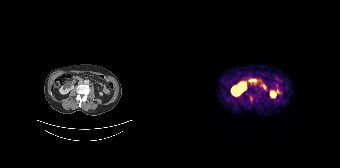
Technique: Two-panel axial: CT | PSMA PET, 68Ga tracer. PET matrix 168×168, 4.1 mm in-plane voxel size.
Findings: Coordinates are pixels of the whole 340×168 image, on the PET (right) panel. Small PSMA-avid focus (2 to 4 PET voxels across) near (center x, center y): (264, 86).